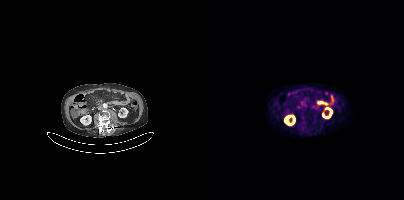
- Two-panel axial: CT | PSMA PET, 18F-PSMA tracer
- acquired on Siemens Biograph mCT Flow 20
- slice 172 of 425
- PET matrix 200×200, 4.1 mm in-plane voxel size
Findings: This slice has no annotated PSMA-avid lesion.